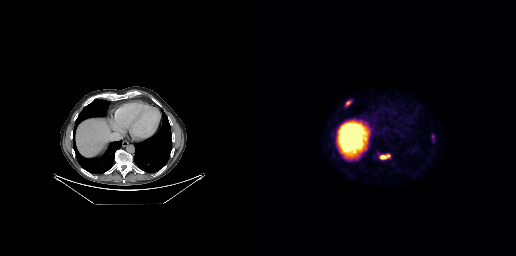
{"modality":"PSMA PET/CT","view":"axial","tracer":"18F-PSMA","image_size":[516,256],"boxes_on":"pet_panel","coord_format":"x0,y0,x1,y1","partial":true,"lesion_bboxes":[[379,154,390,159],[345,100,351,106]],"small_foci_centers":[[433,136]]}